Left: CT. Right: PSMA PET, same axial level, [18F]PSMA-1007 tracer. PET matrix 200×200, 4.1 mm in-plane voxel size.
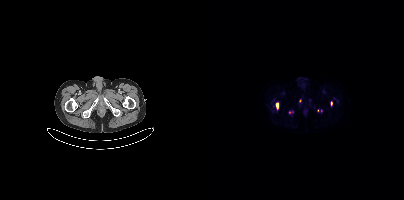
Coordinates are pixels of the whole 404×200 image, on the PET (right) panel. (showing 3 of 6 foci) PSMA-avid tumor lesion bounding boxes (x1, y1, x2, y2): x1=276 y1=103 x2=278 y2=108 | x1=331 y1=101 x2=332 y2=105. Small PSMA-avid focus (2 to 4 PET voxels across) near (center x, center y): (290, 112).